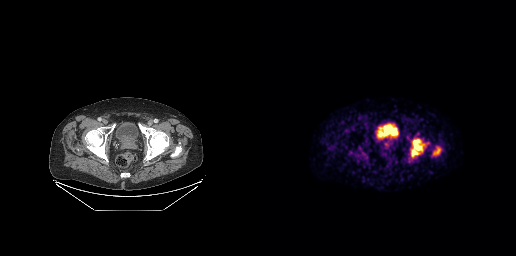
Coordinates are pixels of the whole 516×256 image, on the PET (right) panel. PSMA-avid tumor lesion bounding boxes (x1, y1, x2, y2): x1=411 y1=139 x2=424 y2=156; x1=434 y1=149 x2=439 y2=153.